Paired axial CT (left) and PSMA PET (right), 18F-PSMA tracer. Slice position z = -448 mm. PET matrix 200×200, 4.1 mm in-plane voxel size.
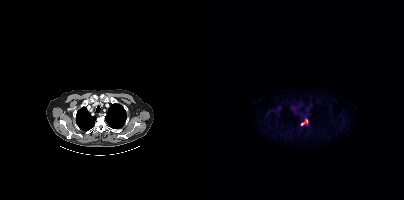
Coordinates are pixels of the whole 404×200 image, on the PET (right) panel. PSMA-avid tumor lesion bounding boxes:
| # | x0 | y0 | x1 | y1 |
|---|---|---|---|---|
| 1 | 301 | 119 | 307 | 125 |